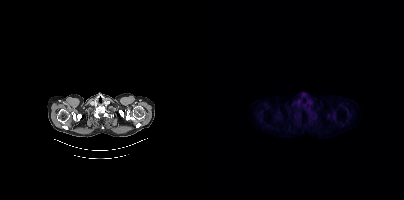
Left: CT. Right: PSMA PET, same axial level, [18F]PSMA-1007 tracer. Slice 360 of 429. Only PSMA-avid lesion pieces thinner than 2 PET voxels on this slice (not listed).